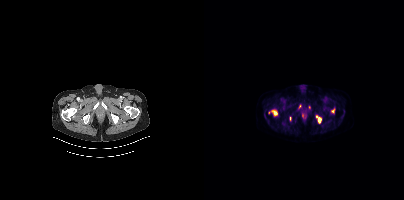
Two-panel axial: CT | PSMA PET, 18F-PSMA tracer. Acquired on Siemens Biograph mCT Flow 20. PET matrix 200×200, 4.1 mm in-plane voxel size.
Coordinates are pixels of the whole 404×200 image, on the PET (right) panel. PSMA-avid tumor lesion bounding boxes (partial; 2 more foci not listed):
| # | x0 | y0 | x1 | y1 |
|---|---|---|---|---|
| 1 | 271 | 110 | 277 | 115 |
| 2 | 316 | 115 | 321 | 122 |
| 3 | 331 | 108 | 334 | 113 |
Small PSMA-avid foci (2 to 4 PET voxels across) near (center x, center y): (299, 106); (309, 107); (302, 115).